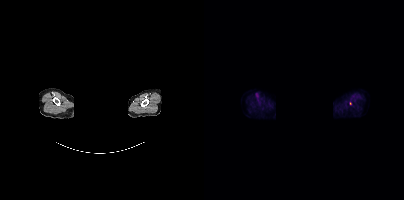
- Left: CT. Right: PSMA PET, same axial level, [18F]PSMA-1007 tracer
- slice 406 of 448
- de-identified by setting a box covering the face to black before release
Findings: Only PSMA-avid lesion pieces thinner than 2 PET voxels on this slice (not listed).